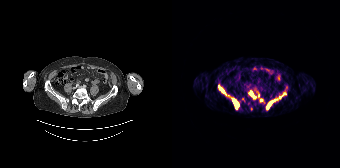
Findings: Coordinates are pixels of the whole 340×168 image, on the PET (right) panel. (showing 7 of 9 foci) PSMA-avid tumor lesion bounding boxes (x0, y0)-(x1, y1): (231, 98)-(238, 108) / (266, 99)-(275, 109) / (218, 85)-(225, 93) / (249, 91)-(255, 98). Small PSMA-avid foci (2 to 4 PET voxels across) near (center x, center y): (261, 100) / (283, 94) / (279, 97).
Technique: Left: CT. Right: PSMA PET, same axial level, [68Ga]Ga-PSMA-11 tracer.